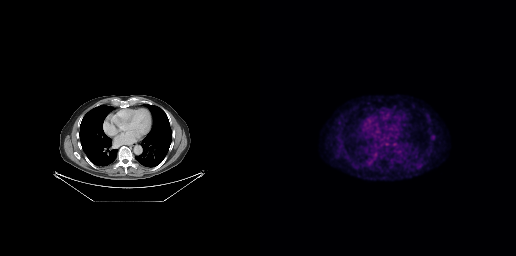
Coordinates are pixels of the whole 516×256 image, on the PET (right) panel. PSMA-avid tumor lesion bounding box (x0,y0,x1,y1): [430,136,435,140].